modality: PSMA PET/CT | tracer: 18F | view: axial
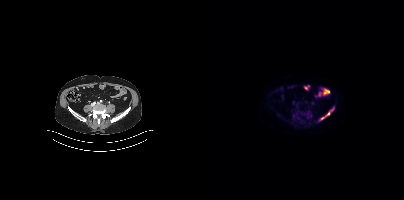
Coordinates are pixels of the whole 404×200 image, on the PET (right) panel. PSMA-avid tumor lesion bounding box (x0, y0)-(x1, y1): (320, 108)-(334, 120). Small PSMA-avid focus (2 to 4 PET voxels across) near (center x, center y): (293, 115).